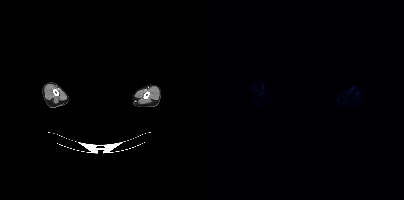
Technique: Left: CT. Right: PSMA PET, same axial level, 18F tracer.
Note: De-identified by setting a box covering the face to black before release.
Findings: Negative for PSMA-avid disease on this slice.